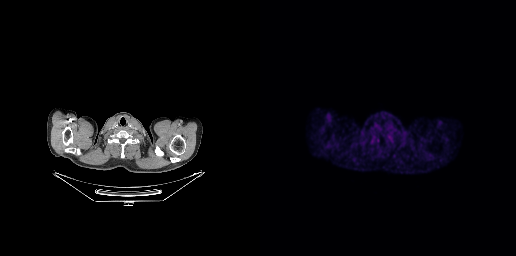
Two-panel axial: CT | PSMA PET, 18F-PSMA tracer. Slice position z = -141 mm. No PSMA-avid tumor lesions on this slice.